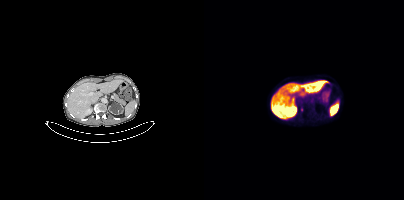
modality: PSMA PET/CT | tracer: 18F | view: axial | PET matrix: 200×200
Coordinates are pixels of the whole 404×200 image, on the PET (right) panel. Small PSMA-avid focus (2 to 4 PET voxels across) near (center x, center y): (301, 109).